Technique: Left: CT. Right: PSMA PET, same axial level, [18F]PSMA-1007 tracer. slice position z = -1502 mm.
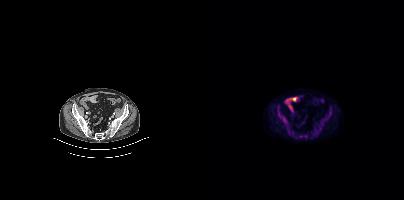
Findings: Coordinates are pixels of the whole 404×200 image, on the PET (right) panel. PSMA-avid tumor lesion bounding boxes (x1, y1, x2, y2): x1=281 y1=117 x2=288 y2=127; x1=327 y1=108 x2=331 y2=118; x1=277 y1=106 x2=280 y2=115; x1=321 y1=118 x2=325 y2=122. Small PSMA-avid foci (2 to 4 PET voxels across) near (center x, center y): (305, 136); (301, 136).